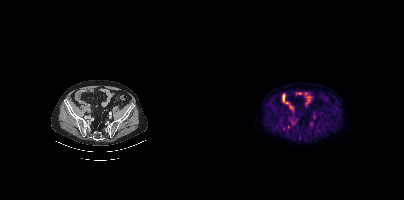
Coordinates are pixels of the whole 404×200 image, on the PET (right) panel. (showing 1 of 2 foci) Small PSMA-avid focus (2 to 4 PET voxels across) near (center x, center y): (288, 126). Paired axial CT (left) and PSMA PET (right), 18F-PSMA tracer.